modality: PSMA PET/CT | tracer: 18F | view: axial | PET matrix: 200×200
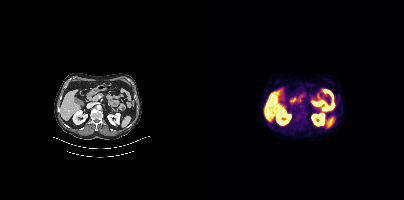
Negative for PSMA-avid disease on this slice.